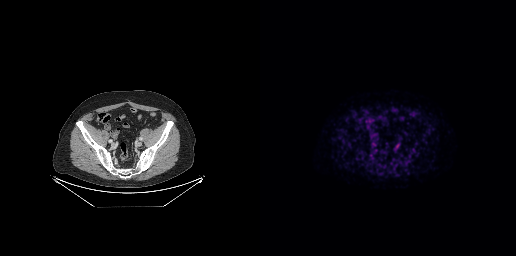
Coordinates are pixels of the whole 516×256 image, on the PET (right) panel. PSMA-avid tumor lesion bounding box (x1, y1, x2, y2): x1=394 y1=142 x2=400 y2=149.